- Left: CT. Right: PSMA PET, same axial level, 18F tracer
- acquired on GE Discovery 690
- slice 209 of 263
- PET matrix 256×256, 2.7 mm in-plane voxel size
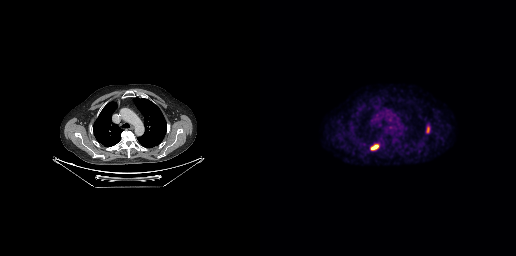
Findings: Coordinates are pixels of the whole 516×256 image, on the PET (right) panel. PSMA-avid tumor lesion bounding boxes (x1, y1, x2, y2): x1=371 y1=144 x2=379 y2=150 / x1=426 y1=126 x2=429 y2=132.